Two-panel axial: CT | PSMA PET, [18F]PSMA-1007 tracer.
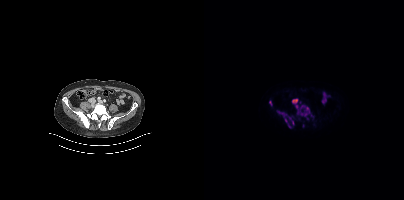
Coordinates are pixels of the whole 404×200 image, on the PET (right) panel. PSMA-avid tumor lesion bounding boxes:
| # | x0 | y0 | x1 | y1 |
|---|---|---|---|---|
| 1 | 297 | 105 | 313 | 118 |
| 2 | 277 | 110 | 286 | 116 |
| 3 | 289 | 115 | 294 | 125 |
| 4 | 292 | 99 | 298 | 104 |
| 5 | 285 | 118 | 291 | 128 |
| 6 | 269 | 101 | 272 | 105 |
Small PSMA-avid focus (2 to 4 PET voxels across) near (center x, center y): (303, 125).